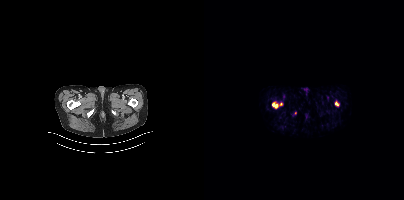
Technique: Two-panel axial: CT | PSMA PET, 18F-PSMA tracer.
Findings: Coordinates are pixels of the whole 404×200 image, on the PET (right) panel. (showing 3 of 4 foci) PSMA-avid tumor lesion bounding boxes (x0, y0)-(x1, y1): (272, 102)-(278, 107) | (335, 101)-(338, 105). Small PSMA-avid focus (2 to 4 PET voxels across) near (center x, center y): (280, 104).